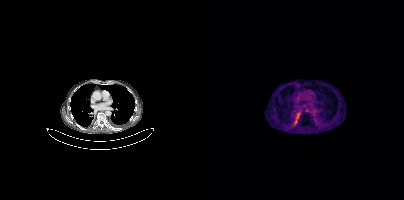
Coordinates are pixels of the whole 404×200 image, on the PET (right) panel. Small PSMA-avid focus (2 to 4 PET voxels across) near (center x, center y): (307, 110). Paired axial CT (left) and PSMA PET (right), [68Ga]Ga-PSMA-11 tracer. Slice position z = -636 mm.